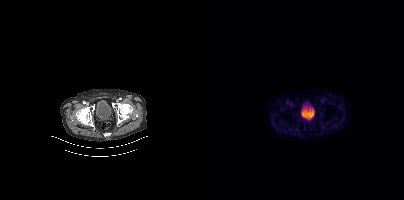
Technique: Two-panel axial: CT | PSMA PET, [18F]PSMA-1007 tracer. slice position z = -1444 mm. PET matrix 200×200, 4.1 mm in-plane voxel size.
Findings: No PSMA-avid tumor lesions on this slice.